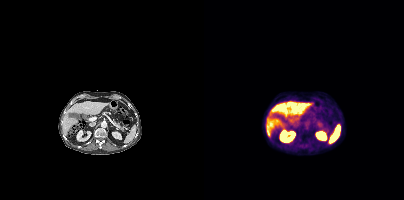
Findings: Negative for PSMA-avid disease on this slice.
Technique: Two-panel axial: CT | PSMA PET, 18F-PSMA tracer. slice 203 of 389.